Technique: Paired axial CT (left) and PSMA PET (right), [68Ga]Ga-PSMA-11 tracer.
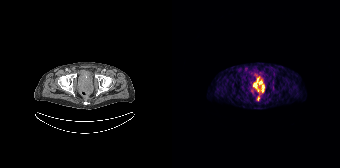
Findings: Coordinates are pixels of the whole 340×168 image, on the PET (right) panel. PSMA-avid tumor lesion bounding box (x1, y1, x2, y2): x1=253 y1=77 x2=264 y2=92. Small PSMA-avid focus (2 to 4 PET voxels across) near (center x, center y): (258, 98).